modality: PSMA PET/CT | tracer: 68Ga | view: axial | PET matrix: 256×256
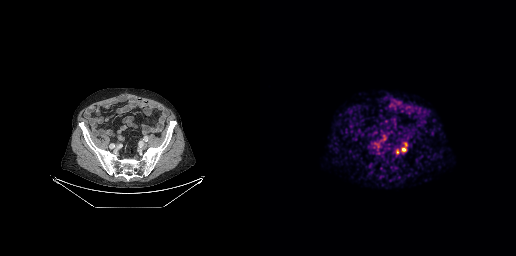
Coordinates are pixels of the whole 516×256 image, on the PET (right) panel. PSMA-avid tumor lesion bounding box (x0, y0)-(x1, y1): (402, 147)-(406, 151). Small PSMA-avid foci (2 to 4 PET voxels across) near (center x, center y): (397, 151) | (405, 143).